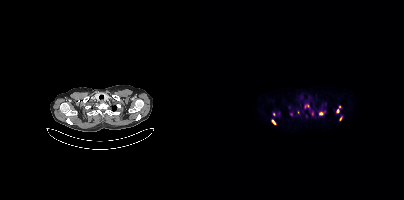
Coordinates are pixels of the whole 404×200 image, on the PET (right) panel. PSMA-avid tumor lesion bounding boxes (x0,y0,x1,y1): [320,111,325,114]; [305,104,309,107]; [272,120,275,124]. Small PSMA-avid foci (2 to 4 PET voxels across) near (center x, center y): (291, 114); (340, 118); (337, 111); (274, 114); (312, 113); (339, 106); (298, 112).
modality: PSMA PET/CT | tracer: [18F]PSMA-1007 | view: axial | PET matrix: 200×200